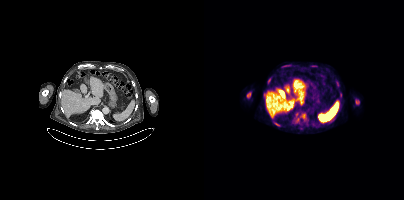
{"image_size":[404,200],"boxes_on":"pet_panel","coord_format":"x0,y0,x1,y1","partial":true,"lesion_bboxes":[[247,92,250,97],[356,100,359,104],[274,122,279,125]],"small_foci_centers":[[301,115]],"modality":"PSMA PET/CT","view":"axial","tracer":"18F-PSMA"}